- Two-panel axial: CT | PSMA PET, 18F tracer
- PET matrix 200×200, 4.1 mm in-plane voxel size
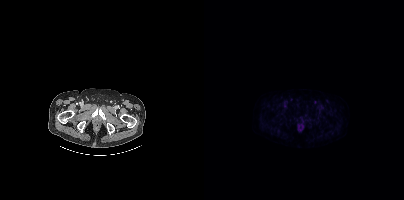
Findings: No tumor lesions annotated on this slice.